Facial anatomy redacted by setting a rectangular region of the head to black. Paired axial CT (left) and PSMA PET (right), 68Ga tracer. Acquired on GE Discovery 690. Slice 260 of 263.
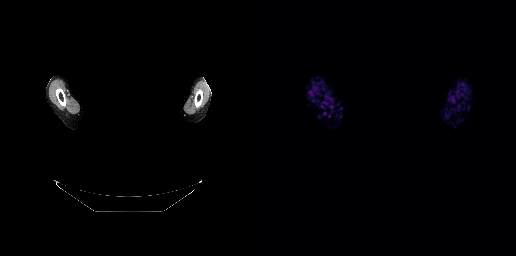
No PSMA-avid tumor lesions on this slice.